Technique: Two-panel axial: CT | PSMA PET, 68Ga tracer.
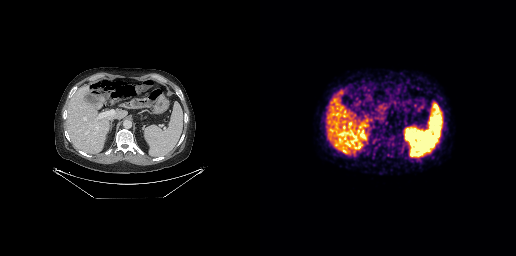
Findings: No tumor lesions annotated on this slice.